De-identified by setting a box covering the face to black before release. Left: CT. Right: PSMA PET, same axial level, 18F tracer. Acquired on Siemens Biograph mCT Flow 20.
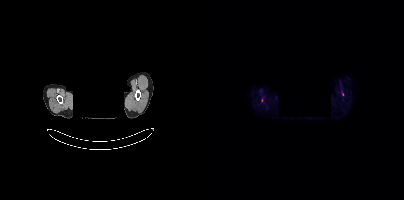
Coordinates are pixels of the whole 404×200 image, on the PET (right) panel. (showing 1 of 2 foci) Small PSMA-avid focus (2 to 4 PET voxels across) near (center x, center y): (342, 94).